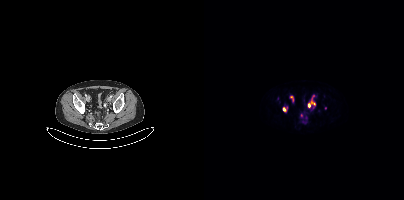
- Two-panel axial: CT | PSMA PET, [68Ga]Ga-PSMA-11 tracer
- slice 89 of 411
Findings: Coordinates are pixels of the whole 404×200 image, on the PET (right) panel. PSMA-avid tumor lesion bounding boxes (x0, y0)-(x1, y1): (308, 98)-(315, 107); (290, 96)-(293, 100). Small PSMA-avid foci (2 to 4 PET voxels across) near (center x, center y): (284, 109); (301, 115); (325, 107); (313, 95).